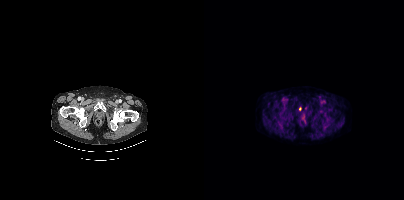
Technique: Left: CT. Right: PSMA PET, same axial level, 18F tracer. slice 44 of 403. PET matrix 200×200, 4.1 mm in-plane voxel size.
Findings: Coordinates are pixels of the whole 404×200 image, on the PET (right) panel. Small PSMA-avid foci (2 to 4 PET voxels across) near (center x, center y): (305, 107) | (299, 108).